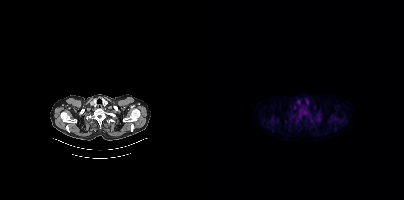
- Paired axial CT (left) and PSMA PET (right), [18F]PSMA-1007 tracer
Findings: Coordinates are pixels of the whole 404×200 image, on the PET (right) panel. PSMA-avid tumor lesion bounding box (x1, y1, x2, y2): x1=300 y1=108 x2=304 y2=112.